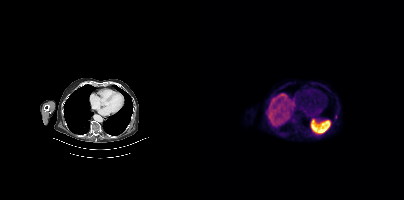
Findings: Only PSMA-avid lesion pieces thinner than 2 PET voxels on this slice (not listed).
Technique: Left: CT. Right: PSMA PET, same axial level, 18F tracer.